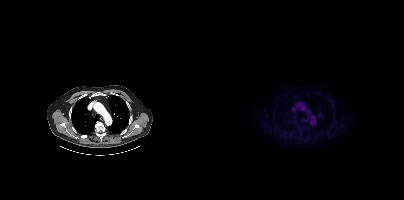
modality: PSMA PET/CT | tracer: [18F]PSMA-1007 | view: axial | PET matrix: 200×200
No tumor lesions annotated on this slice.